- Two-panel axial: CT | PSMA PET, 18F tracer
- acquired on Siemens Biograph mCT Flow 20
- PET matrix 200×200, 4.1 mm in-plane voxel size
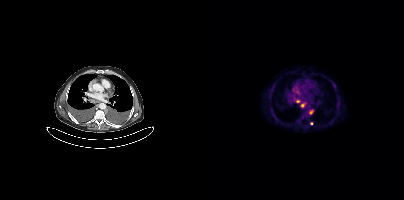
Findings: Coordinates are pixels of the whole 404×200 image, on the PET (right) panel. PSMA-avid tumor lesion bounding box (x1, y1, x2, y2): x1=309 y1=110 x2=313 y2=114. Small PSMA-avid foci (2 to 4 PET voxels across) near (center x, center y): (302, 105) / (297, 101) / (311, 123).